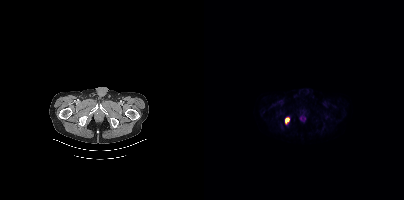
Coordinates are pixels of the whole 404×200 image, on the PET (right) panel. Small PSMA-avid focus (2 to 4 PET voxels across) near (center x, center y): (286, 119).